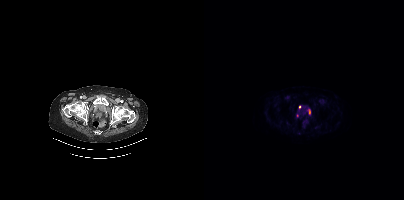
- Two-panel axial: CT | PSMA PET, 18F-PSMA tracer
- acquired on Siemens Biograph mCT Flow 20
Findings: Coordinates are pixels of the whole 404×200 image, on the PET (right) panel. PSMA-avid tumor lesion bounding box (x0,y0,x1,y1): [308,109,310,114]. Small PSMA-avid foci (2 to 4 PET voxels across) near (center x, center y): (299, 106), (297, 115).